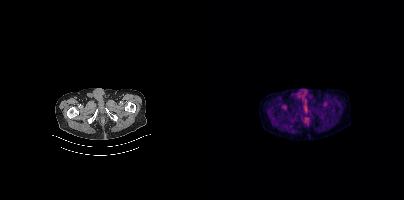
Paired axial CT (left) and PSMA PET (right), 18F tracer. This slice has no annotated PSMA-avid lesion.